Left: CT. Right: PSMA PET, same axial level, [18F]PSMA-1007 tracer. Slice 192 of 263.
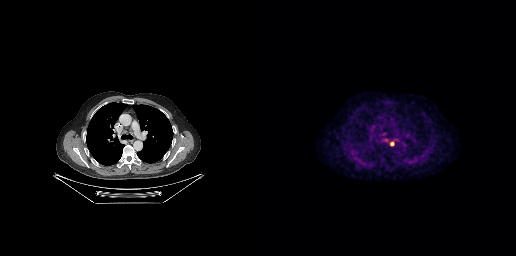
Coordinates are pixels of the whole 516×256 image, on the PET (right) panel. Small PSMA-avid focus (2 to 4 PET voxels across) near (center x, center y): (392, 143).